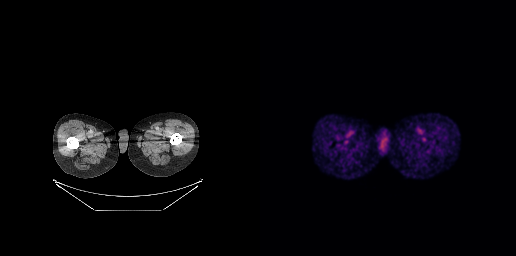
No PSMA-avid tumor lesions on this slice.